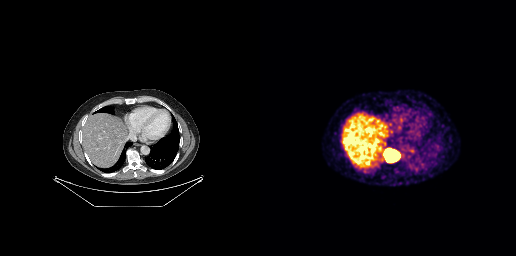
- Left: CT. Right: PSMA PET, same axial level, 68Ga tracer
- PET matrix 256×256, 2.7 mm in-plane voxel size
Findings: Coordinates are pixels of the whole 516×256 image, on the PET (right) panel. PSMA-avid tumor lesion bounding box (x1, y1, x2, y2): x1=383 y1=148 x2=400 y2=162.